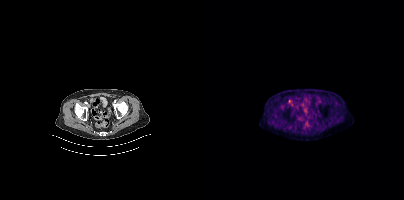
{"image_size":[404,200],"boxes_on":"pet_panel","coord_format":"x0,y0,x1,y1","lesion_bboxes":[],"small_foci_centers":[[289,100]],"modality":"PSMA PET/CT","view":"axial","tracer":"18F-PSMA"}